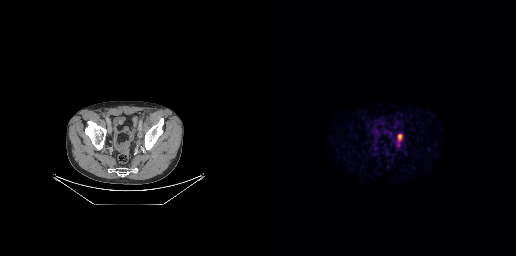
{"modality":"PSMA PET/CT","view":"axial","tracer":"18F-PSMA","image_size":[516,256],"boxes_on":"pet_panel","coord_format":"x0,y0,x1,y1","lesion_bboxes":[[397,134,402,141]]}